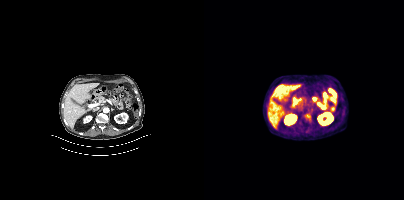
Coordinates are pixels of the whole 404×200 image, on the PET (right) panel. Small PSMA-avid focus (2 to 4 PET voxels across) near (center x, center y): (307, 115).
modality: PSMA PET/CT | tracer: 18F-PSMA | view: axial | PET matrix: 200×200